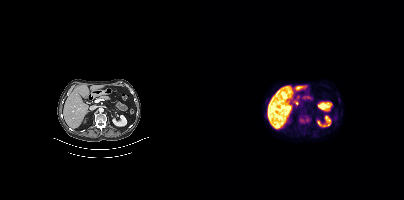
Technique: Two-panel axial: CT | PSMA PET, [18F]PSMA-1007 tracer. acquired on Siemens Biograph mCT Flow 20. PET matrix 200×200, 4.1 mm in-plane voxel size.
Findings: Coordinates are pixels of the whole 404×200 image, on the PET (right) panel. PSMA-avid tumor lesion bounding box (x1, y1, x2, y2): x1=300 y1=115 x2=310 y2=123.